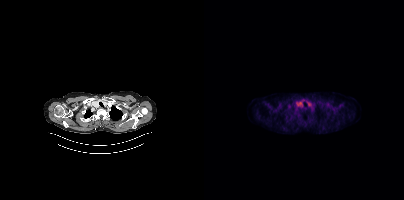
{"modality":"PSMA PET/CT","view":"axial","tracer":"18F-PSMA","image_size":[404,200],"boxes_on":"pet_panel","coord_format":"x0,y0,x1,y1","psma_avid_lesions":false}